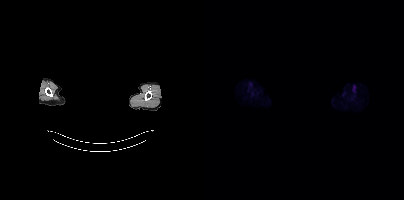
Findings: This slice has no annotated PSMA-avid lesion.
- a rectangular block over the head has been blanked out for de-identification
- Left: CT. Right: PSMA PET, same axial level, 18F-PSMA tracer
- PET matrix 200×200, 4.1 mm in-plane voxel size